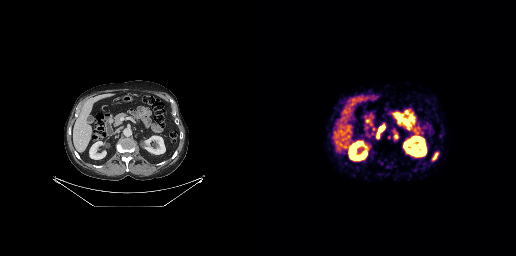
Coordinates are pixels of the whole 516×256 image, on the PET (right) panel. (showing 2 of 4 foci) PSMA-avid tumor lesion bounding boxes (x0,y0,x1,y1): [377,126,384,138]; [432,152,438,160].